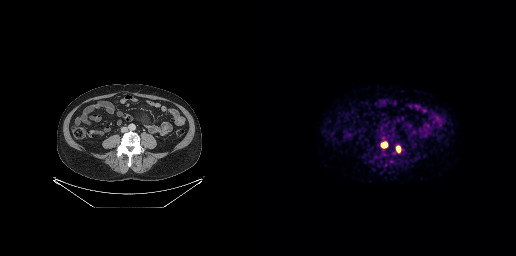
Findings: Coordinates are pixels of the whole 516×256 image, on the PET (right) panel. PSMA-avid tumor lesion bounding boxes (x1, y1, x2, y2): x1=381 y1=142 x2=387 y2=147 / x1=396 y1=146 x2=400 y2=152.
- Left: CT. Right: PSMA PET, same axial level, 68Ga-PSMA tracer
- PET matrix 256×256, 2.7 mm in-plane voxel size